- Paired axial CT (left) and PSMA PET (right), [18F]PSMA-1007 tracer
- acquired on Siemens Biograph mCT Flow 20
- slice 220 of 429
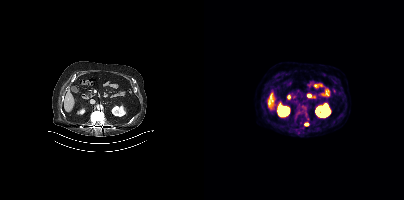
Findings: Coordinates are pixels of the whole 404×200 image, on the PET (right) panel. Small PSMA-avid focus (2 to 4 PET voxels across) near (center x, center y): (306, 124).